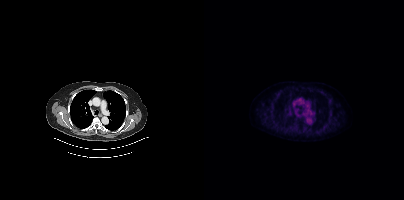
Two-panel axial: CT | PSMA PET, 18F-PSMA tracer. Slice 270 of 381. PET matrix 200×200, 4.1 mm in-plane voxel size. No tumor lesions annotated on this slice.